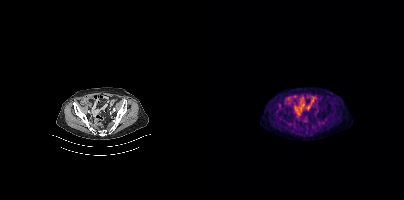
Findings: Negative for PSMA-avid disease on this slice.
Technique: Left: CT. Right: PSMA PET, same axial level, [18F]PSMA-1007 tracer. slice 110 of 397.